Technique: Paired axial CT (left) and PSMA PET (right), [18F]PSMA-1007 tracer. acquired on GE Discovery 690. PET matrix 256×256, 2.7 mm in-plane voxel size.
Note: De-identified by setting a box covering the face to black before release.
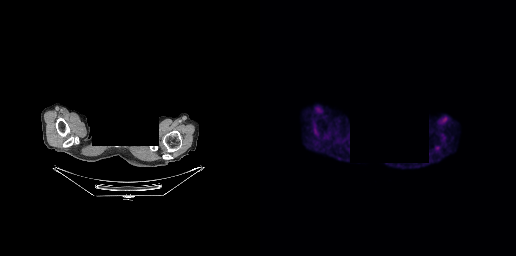
Findings: Coordinates are pixels of the whole 516×256 image, on the PET (right) panel. PSMA-avid tumor lesion bounding box (x0, y0)-(x1, y1): (434, 145)-(440, 152).